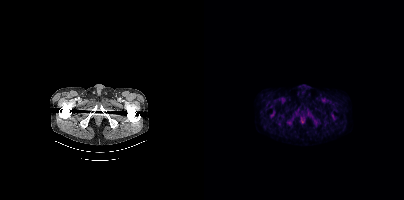
No PSMA-avid tumor lesions on this slice.